- Paired axial CT (left) and PSMA PET (right), 18F-PSMA tracer
- PET matrix 200×200, 4.1 mm in-plane voxel size
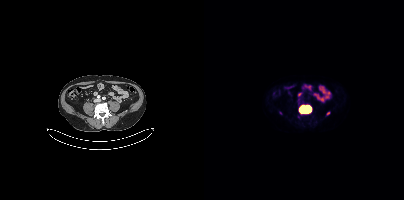
Findings: Coordinates are pixels of the whole 404×200 image, on the PET (right) panel. (showing 2 of 3 foci) PSMA-avid tumor lesion bounding box (x1, y1, x2, y2): x1=299 y1=105 x2=311 y2=113. Small PSMA-avid focus (2 to 4 PET voxels across) near (center x, center y): (298, 99).